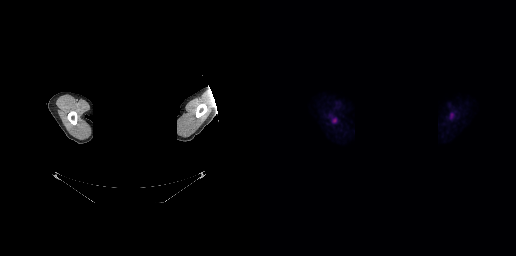
Findings: Coordinates are pixels of the whole 516×256 image, on the PET (right) panel. PSMA-avid tumor lesion bounding box (x0, y0)-(x1, y1): (451, 113)-(452, 117).
Technique: Left: CT. Right: PSMA PET, same axial level, 18F-PSMA tracer. slice 280 of 299.
Note: The head region is masked for de-identification.